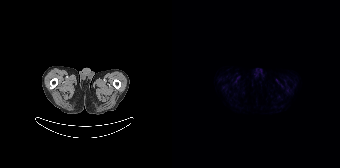
No PSMA-avid tumor lesions on this slice.